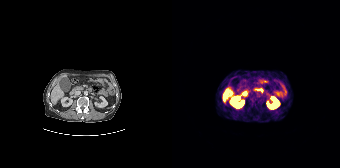
This slice has no annotated PSMA-avid lesion.